Two-panel axial: CT | PSMA PET, 18F tracer. Acquired on Siemens Biograph mCT Flow 20. PET matrix 200×200, 4.1 mm in-plane voxel size.
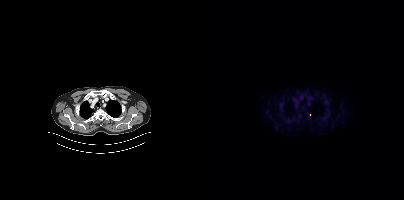
Only PSMA-avid lesion pieces thinner than 2 PET voxels on this slice (not listed).